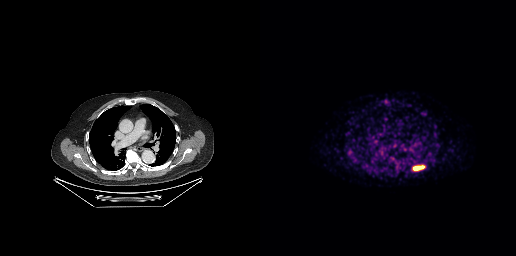
Technique: Paired axial CT (left) and PSMA PET (right), 68Ga-PSMA tracer. acquired on GE Discovery 690. PET matrix 256×256, 2.7 mm in-plane voxel size.
Findings: Coordinates are pixels of the whole 516×256 image, on the PET (right) panel. PSMA-avid tumor lesion bounding box (x1, y1, x2, y2): x1=413 y1=165 x2=424 y2=170. Small PSMA-avid foci (2 to 4 PET voxels across) near (center x, center y): (350, 152) | (396, 167).